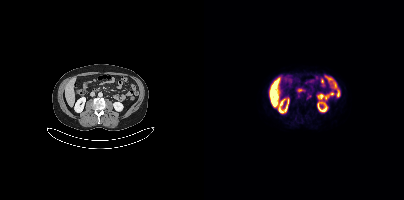
Paired axial CT (left) and PSMA PET (right), 18F tracer. Coordinates are pixels of the whole 404×200 image, on the PET (right) panel. Small PSMA-avid focus (2 to 4 PET voxels across) near (center x, center y): (308, 96).